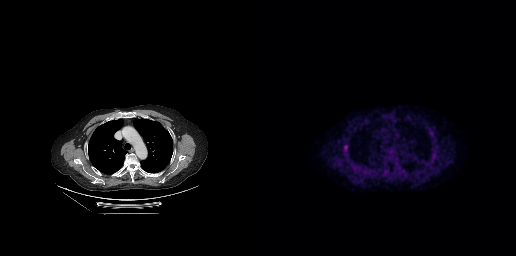
{"modality":"PSMA PET/CT","view":"axial","tracer":"18F","image_size":[516,256],"boxes_on":"pet_panel","coord_format":"x0,y0,x1,y1","lesion_bboxes":[[343,143,348,152]]}